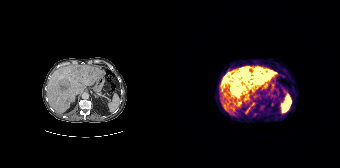
modality: PSMA PET/CT | tracer: [68Ga]Ga-PSMA-11 | view: axial
Coordinates are pixels of the whole 340×168 image, on the PET (right) panel. PSMA-avid tumor lesion bounding boxes (x1, y1, x2, y2): x1=230 y1=80 x2=246 y2=96 / x1=236 y1=67 x2=251 y2=80 / x1=254 y1=68 x2=272 y2=79 / x1=253 y1=79 x2=260 y2=84 / x1=223 y1=75 x2=227 y2=80. Small PSMA-avid foci (2 to 4 PET voxels across) near (center x, center y): (250, 87) / (239, 102) / (252, 104).